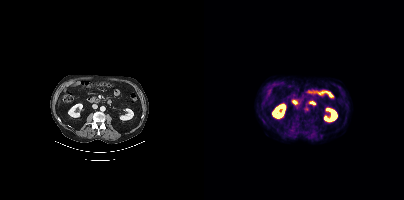
Negative for PSMA-avid disease on this slice. Two-panel axial: CT | PSMA PET, 18F-PSMA tracer. Acquired on Siemens Biograph mCT Flow 20. Slice position z = -649 mm. PET matrix 200×200, 4.1 mm in-plane voxel size.